Left: CT. Right: PSMA PET, same axial level, 68Ga-PSMA tracer. Acquired on Siemens Biograph mCT Flow 20. Slice position z = -977 mm.
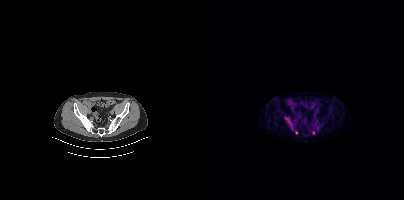
Coordinates are pixels of the whole 404×200 image, on the PET (right) panel. (showing 1 of 2 foci) Small PSMA-avid focus (2 to 4 PET voxels across) near (center x, center y): (296, 132).